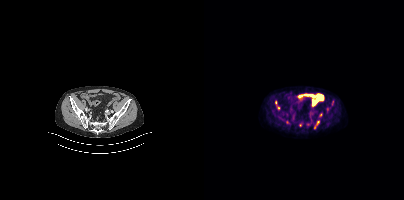
Left: CT. Right: PSMA PET, same axial level, [18F]PSMA-1007 tracer. Slice 93 of 407. Coordinates are pixels of the whole 404×200 image, on the PET (right) panel. (showing 3 of 9 foci) Small PSMA-avid foci (2 to 4 PET voxels across) near (center x, center y): (275, 102) | (318, 122) | (278, 107).